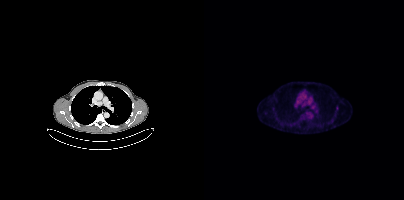
Coordinates are pixels of the whole 404×200 image, on the PET (right) panel. PSMA-avid tumor lesion bounding box (x1, y1, x2, y2): x1=336 y1=106 x2=338 y2=110. Small PSMA-avid focus (2 to 4 PET voxels across) near (center x, center y): (265, 113). Paired axial CT (left) and PSMA PET (right), 18F-PSMA tracer. Acquired on Siemens Biograph mCT Flow 20. PET matrix 200×200, 4.1 mm in-plane voxel size.